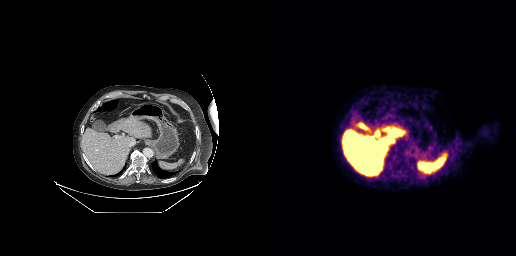
Technique: Two-panel axial: CT | PSMA PET, 18F-PSMA tracer. PET matrix 256×256, 2.7 mm in-plane voxel size.
Findings: No tumor lesions annotated on this slice.